Paired axial CT (left) and PSMA PET (right), 18F-PSMA tracer. The head region is masked for de-identification.
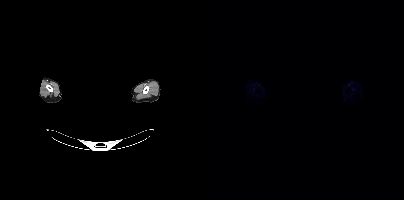
This slice has no annotated PSMA-avid lesion.